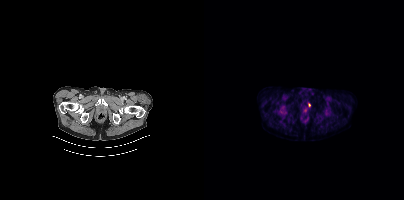
Coordinates are pixels of the whole 404×200 image, on the PET (right) panel. Small PSMA-avid focus (2 to 4 PET voxels across) near (center x, center y): (309, 105).
modality: PSMA PET/CT | tracer: [18F]PSMA-1007 | view: axial | PET matrix: 200×200